Technique: Left: CT. Right: PSMA PET, same axial level, [18F]PSMA-1007 tracer. acquired on Siemens Biograph mCT Flow 20. slice position z = -1554 mm.
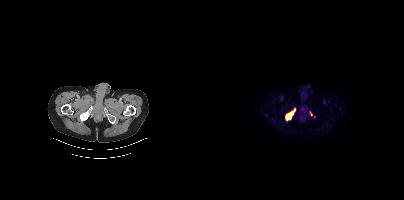
Findings: Coordinates are pixels of the whole 404×200 image, on the PET (right) panel. (showing 2 of 3 foci) PSMA-avid tumor lesion bounding box (x0, y0)-(x1, y1): (286, 108)-(295, 119). Small PSMA-avid focus (2 to 4 PET voxels across) near (center x, center y): (311, 113).